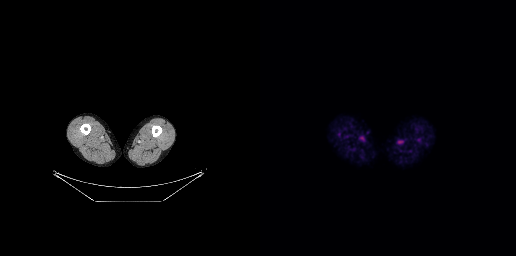
{"image_size":[516,256],"boxes_on":"pet_panel","coord_format":"x0,y0,x1,y1","psma_avid_lesions":false,"modality":"PSMA PET/CT","view":"axial","tracer":"18F-PSMA"}